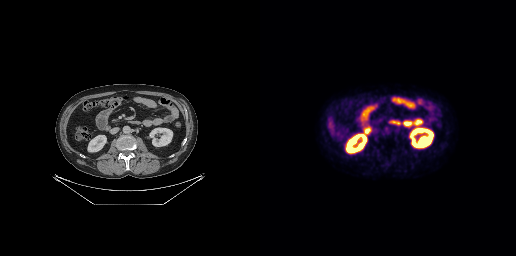
Negative for PSMA-avid disease on this slice.
modality: PSMA PET/CT | tracer: 18F | view: axial